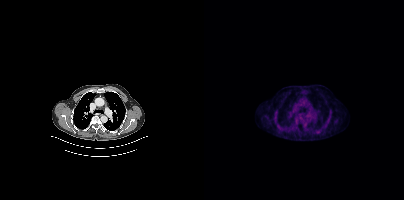
- Two-panel axial: CT | PSMA PET, 18F-PSMA tracer
- acquired on Siemens Biograph mCT Flow 20
- PET matrix 200×200, 4.1 mm in-plane voxel size
Findings: Only PSMA-avid lesion pieces thinner than 2 PET voxels on this slice (not listed).